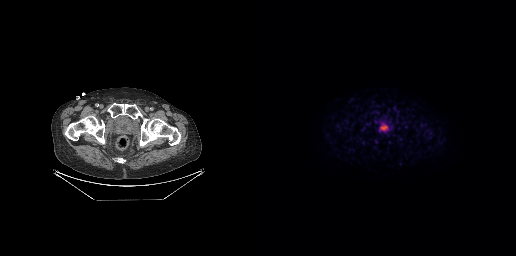
This slice has no annotated PSMA-avid lesion. Left: CT. Right: PSMA PET, same axial level, [18F]PSMA-1007 tracer. PET matrix 256×256, 2.7 mm in-plane voxel size.